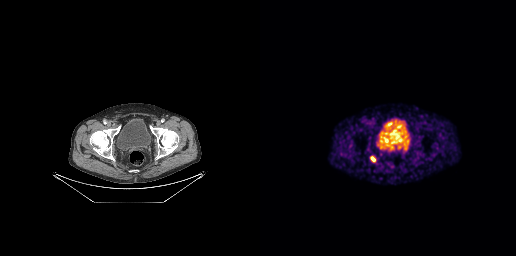
Coordinates are pixels of the whole 516×256 image, on the PET (right) panel. PSMA-avid tumor lesion bounding box (x1, y1, x2, y2): x1=370 y1=156 x2=375 y2=161. Small PSMA-avid focus (2 to 4 PET voxels across) near (center x, center y): (405, 147).
modality: PSMA PET/CT | tracer: 68Ga | view: axial | PET matrix: 256×256